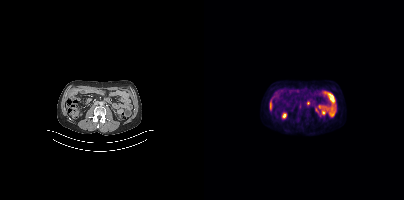
Coordinates are pixels of the whole 404×200 image, on the PET (right) panel. Small PSMA-avid foci (2 to 4 PET voxels across) near (center x, center y): (308, 103); (300, 106).